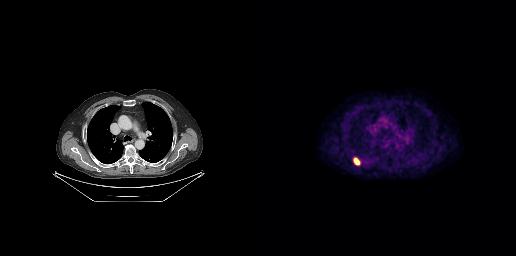
Paired axial CT (left) and PSMA PET (right), 18F tracer. Acquired on GE Discovery 690. Slice 198 of 263. Coordinates are pixels of the whole 516×256 image, on the PET (right) panel. PSMA-avid tumor lesion bounding box (x1, y1, x2, y2): x1=354 y1=158 x2=359 y2=164.